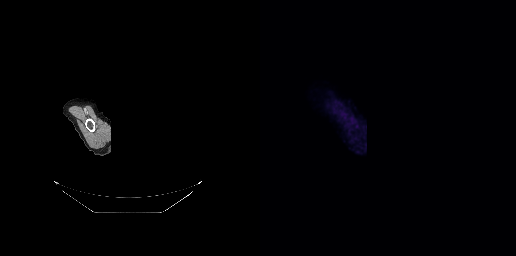
Technique: Two-panel axial: CT | PSMA PET, 18F-PSMA tracer.
Note: Facial anatomy redacted by setting a rectangular region of the head to black.
Findings: No PSMA-avid tumor lesions on this slice.